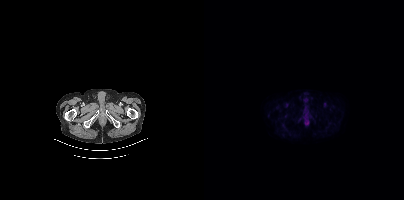
{"modality":"PSMA PET/CT","view":"axial","tracer":"18F-PSMA","image_size":[404,200],"boxes_on":"pet_panel","coord_format":"x0,y0,x1,y1","psma_avid_lesions":false}